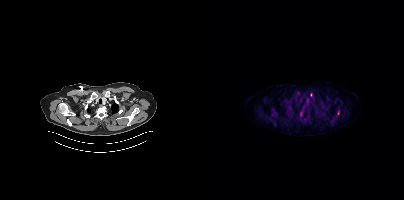
{"modality":"PSMA PET/CT","view":"axial","tracer":"18F-PSMA","image_size":[404,200],"boxes_on":"pet_panel","coord_format":"x0,y0,x1,y1","partial":true,"lesion_bboxes":[],"small_foci_centers":[[300,114]]}